- Left: CT. Right: PSMA PET, same axial level, 68Ga-PSMA tracer
- acquired on Siemens Biograph mCT Flow 20
- slice 110 of 409
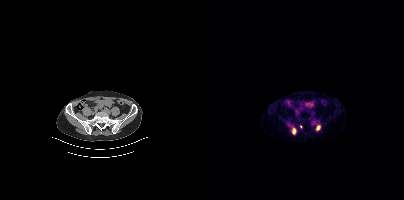
Findings: Coordinates are pixels of the whole 404×200 image, on the PET (right) panel. PSMA-avid tumor lesion bounding boxes (x0,y0,x1,y1): [292,128,296,134]; [316,125,320,130]. Small PSMA-avid focus (2 to 4 PET voxels across) near (center x, center y): (300, 126).